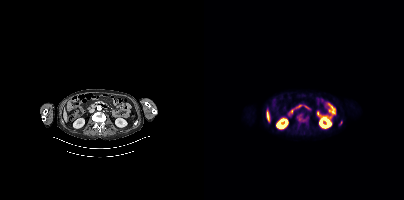
Two-panel axial: CT | PSMA PET, 18F-PSMA tracer. Slice position z = -1200 mm. PET matrix 200×200, 4.1 mm in-plane voxel size.
Coordinates are pixels of the whole 404×200 image, on the PET (right) panel. PSMA-avid tumor lesion bounding boxes (partial; 1 more focus not listed):
| # | x0 | y0 | x1 | y1 |
|---|---|---|---|---|
| 1 | 297 | 114 | 306 | 121 |